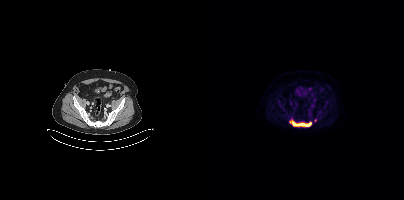
{"modality":"PSMA PET/CT","view":"axial","tracer":"[18F]PSMA-1007","image_size":[404,200],"boxes_on":"pet_panel","coord_format":"x0,y0,x1,y1","partial":true,"lesion_bboxes":[[289,119,311,126]]}